Paired axial CT (left) and PSMA PET (right), [68Ga]Ga-PSMA-11 tracer.
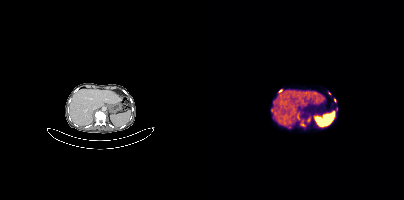
Coordinates are pixels of the whole 404×200 image, on the PET (right) panel. PSMA-avid tumor lesion bounding boxes (partial; 1 more focus not listed):
| # | x0 | y0 | x1 | y1 |
|---|---|---|---|---|
| 1 | 271 | 107 | 273 | 112 |
| 2 | 308 | 116 | 311 | 120 |
Small PSMA-avid foci (2 to 4 PET voxels across) near (center x, center y): (280, 90); (336, 109); (303, 125); (334, 100); (298, 117); (329, 93).